Left: CT. Right: PSMA PET, same axial level, [68Ga]Ga-PSMA-11 tracer. Acquired on Siemens Biograph mCT Flow 20. Slice position z = -1114 mm. PET matrix 200×200, 4.1 mm in-plane voxel size.
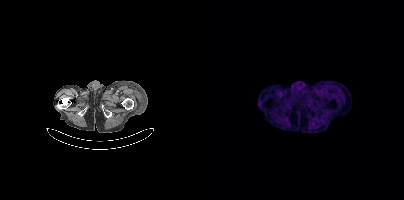
Negative for PSMA-avid disease on this slice.